Two-panel axial: CT | PSMA PET, [68Ga]Ga-PSMA-11 tracer. PET matrix 168×168, 4.1 mm in-plane voxel size.
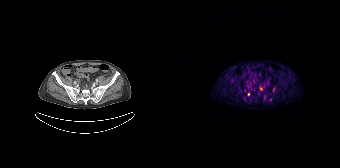
Coordinates are pixels of the whole 340×168 image, on the PET (right) panel. Small PSMA-avid foci (2 to 4 PET voxels across) near (center x, center y): (248, 94) / (260, 88).